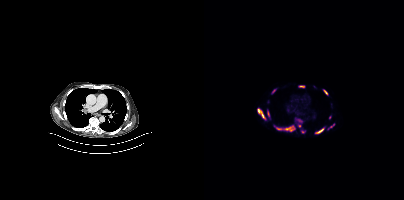
Coordinates are pixels of the whole 404×200 image, on the PET (right) panel. (showing 11 of 12 foci) PSMA-avid tumor lesion bounding boxes (x0, y0)-(x1, y1): (276, 126)-(294, 131); (257, 108)-(265, 119); (315, 128)-(323, 133); (299, 85)-(304, 87); (267, 110)-(269, 116); (324, 90)-(327, 94); (272, 89)-(275, 93); (330, 124)-(334, 127). Small PSMA-avid foci (2 to 4 PET voxels across) near (center x, center y): (329, 117); (299, 125); (302, 131).
modality: PSMA PET/CT | tracer: [18F]PSMA-1007 | view: axial | PET matrix: 200×200